modality: PSMA PET/CT | tracer: 68Ga-PSMA | view: axial
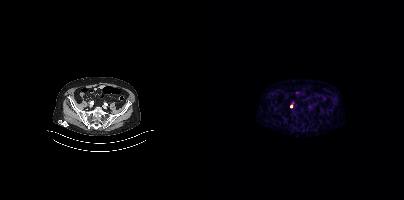
Coordinates are pixels of the whole 404×200 image, on the PET (right) panel. Small PSMA-avid focus (2 to 4 PET voxels across) near (center x, center y): (291, 106).